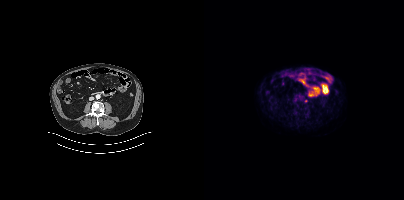
Coordinates are pixels of the whole 404×200 image, on the PET (right) panel. Small PSMA-avid focus (2 to 4 PET voxels across) near (center x, center y): (305, 100). Paired axial CT (left) and PSMA PET (right), 18F-PSMA tracer. Acquired on Siemens Biograph mCT Flow 20. PET matrix 200×200, 4.1 mm in-plane voxel size.